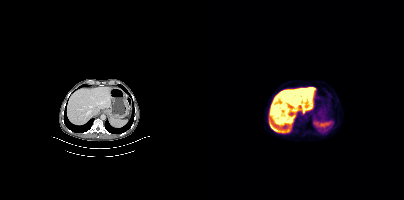
Left: CT. Right: PSMA PET, same axial level, [18F]PSMA-1007 tracer. Acquired on Siemens Biograph mCT Flow 20. Slice 248 of 435. PET matrix 200×200, 4.1 mm in-plane voxel size. No PSMA-avid tumor lesions on this slice.